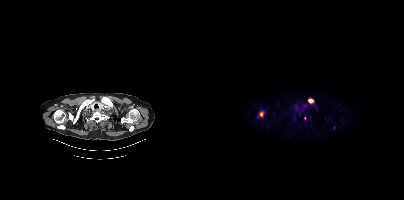
{"modality":"PSMA PET/CT","view":"axial","tracer":"[18F]PSMA-1007","image_size":[404,200],"boxes_on":"pet_panel","coord_format":"x0,y0,x1,y1","lesion_bboxes":[[308,98,313,103],[260,112,263,116]],"small_foci_centers":[[273,113],[316,109],[333,127],[304,118],[299,113]]}